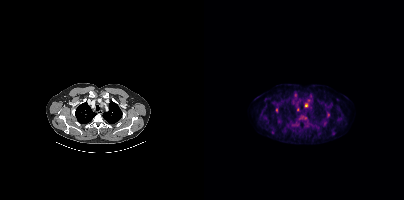
Coordinates are pixels of the whole 404×200 image, on the PET (right) panel. (showing 4 of 5 foci) PSMA-avid tumor lesion bounding box (x0,y0,x1,y1): [305,103,307,107]. Small PSMA-avid foci (2 to 4 PET voxels across) near (center x, center y): (328, 113), (276, 109), (297, 109).